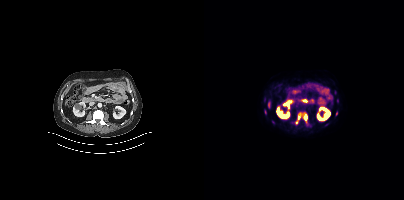
Two-panel axial: CT | PSMA PET, 18F tracer. Slice position z = -1238 mm. PET matrix 200×200, 4.1 mm in-plane voxel size. Coordinates are pixels of the whole 404×200 image, on the PET (right) panel. (showing 3 of 4 foci) PSMA-avid tumor lesion bounding boxes (x0,y0,x1,y1): [303,114,307,120]; [298,113,300,119]. Small PSMA-avid focus (2 to 4 PET voxels across) near (center x, center y): (296, 122).